Two-panel axial: CT | PSMA PET, [18F]PSMA-1007 tracer. Acquired on Siemens Biograph mCT Flow 20. Slice position z = 1724 mm. PET matrix 200×200, 4.1 mm in-plane voxel size.
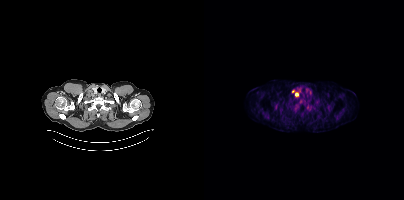
Coordinates are pixels of the whole 404×200 image, on the PET (right) panel. PSMA-avid tumor lesion bounding boxes:
| # | x0 | y0 | x1 | y1 |
|---|---|---|---|---|
| 1 | 295 | 92 | 298 | 96 |
Small PSMA-avid focus (2 to 4 PET voxels across) near (center x, center y): (293, 91).